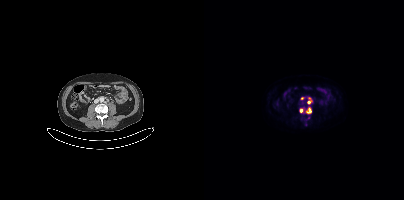
Findings: Coordinates are pixels of the whole 404×200 image, on the PET (right) panel. PSMA-avid tumor lesion bounding boxes (x1, y1, x2, y2): x1=307 y1=107 x2=311 y2=113; x1=308 y1=98 x2=311 y2=103. Small PSMA-avid foci (2 to 4 PET voxels across) near (center x, center y): (301, 110); (302, 98).
- Two-panel axial: CT | PSMA PET, 18F-PSMA tracer
- acquired on Siemens Biograph mCT Flow 20
- PET matrix 200×200, 4.1 mm in-plane voxel size